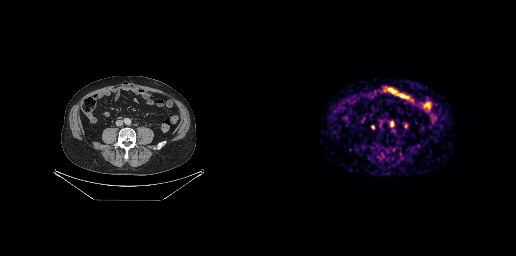
Coordinates are pixels of the whole 516×256 image, on the PET (right) panel. Small PSMA-avid focus (2 to 4 PET voxels across) near (center x, center y): (392, 123).